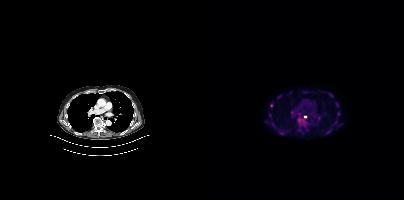
Technique: Two-panel axial: CT | PSMA PET, 18F tracer. PET matrix 200×200, 4.1 mm in-plane voxel size.
Findings: Coordinates are pixels of the whole 404×200 image, on the PET (right) panel. PSMA-avid tumor lesion bounding boxes (x0, y0)-(x1, y1): (335, 102)-(338, 107) | (337, 112)-(339, 116) | (329, 93)-(333, 97). Small PSMA-avid foci (2 to 4 PET voxels across) near (center x, center y): (271, 105) | (304, 92) | (290, 92) | (305, 116) | (272, 124) | (291, 112) | (269, 115).